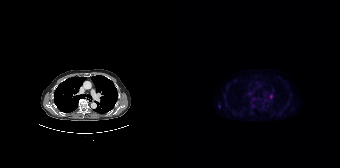
modality: PSMA PET/CT | tracer: [18F]PSMA-1007 | view: axial
Only PSMA-avid lesion pieces thinner than 2 PET voxels on this slice (not listed).